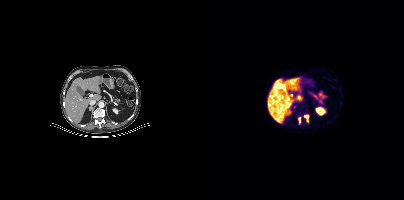
- Paired axial CT (left) and PSMA PET (right), 18F-PSMA tracer
- acquired on Siemens Biograph mCT Flow 20
- PET matrix 200×200, 4.1 mm in-plane voxel size
Findings: Coordinates are pixels of the whole 404×200 image, on the PET (right) panel. PSMA-avid tumor lesion bounding boxes (x0,y0,x1,y1): [304,115,308,122], [299,118,300,123].